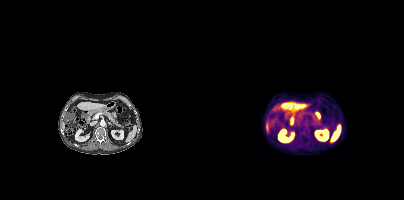
No tumor lesions annotated on this slice. Left: CT. Right: PSMA PET, same axial level, 18F-PSMA tracer.